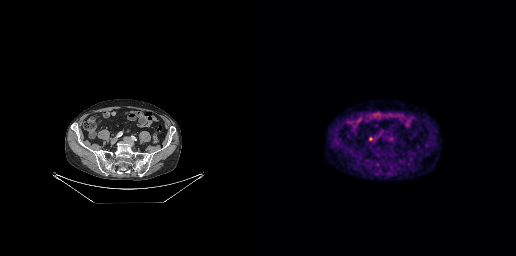
Coordinates are pixels of the whole 516×256 image, on the PET (right) panel. Small PSMA-avid focus (2 to 4 PET voxels across) near (center x, center y): (370, 138).
modality: PSMA PET/CT | tracer: [18F]PSMA-1007 | view: axial